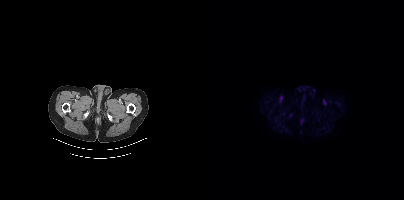
Paired axial CT (left) and PSMA PET (right), 18F-PSMA tracer. Acquired on Siemens Biograph mCT Flow 20. Slice 39 of 401. This slice has no annotated PSMA-avid lesion.